Two-panel axial: CT | PSMA PET, 18F tracer. Slice 263 of 419.
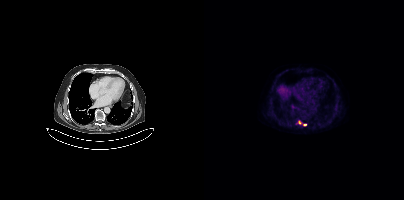
Coordinates are pixels of the whole 404×200 image, on the PET (right) panel. Small PSMA-avid focus (2 to 4 PET voxels across) near (center x, center y): (305, 124).